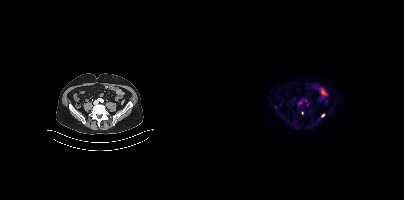
{"modality":"PSMA PET/CT","view":"axial","tracer":"[18F]PSMA-1007","image_size":[404,200],"boxes_on":"pet_panel","coord_format":"x0,y0,x1,y1","lesion_bboxes":[],"small_foci_centers":[[275,107],[323,115],[307,105],[302,112]]}